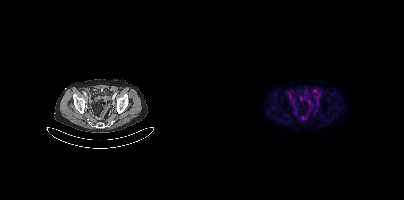
{"image_size":[404,200],"boxes_on":"pet_panel","coord_format":"x0,y0,x1,y1","psma_avid_lesions":false,"modality":"PSMA PET/CT","view":"axial","tracer":"18F-PSMA"}